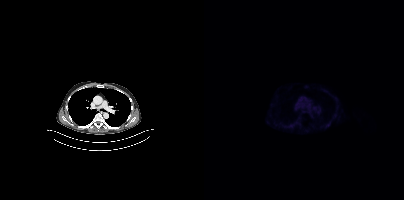
This slice has no annotated PSMA-avid lesion.